Left: CT. Right: PSMA PET, same axial level, 18F tracer. Slice 146 of 435.
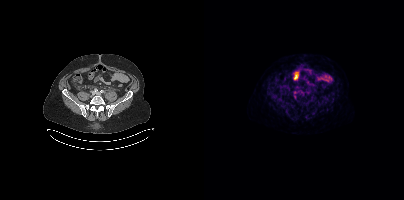
Coordinates are pixels of the whole 404×200 image, on the PET (right) panel. PSMA-avid tumor lesion bounding boxes (partial; 1 more focus not listed):
| # | x0 | y0 | x1 | y1 |
|---|---|---|---|---|
| 1 | 293 | 94 | 296 | 98 |